- Two-panel axial: CT | PSMA PET, 18F tracer
- PET matrix 200×200, 4.1 mm in-plane voxel size
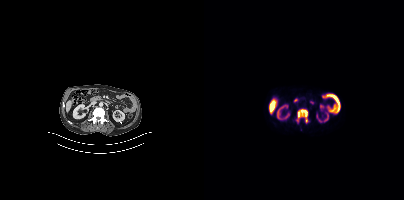
Findings: Coordinates are pixels of the whole 404×200 image, on the PET (right) panel. PSMA-avid tumor lesion bounding box (x0,y0,x1,y1): [297,109,307,122].